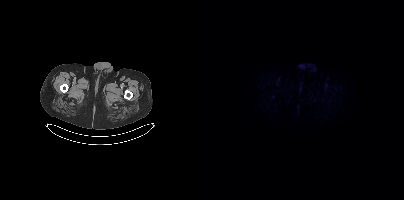
No tumor lesions annotated on this slice.